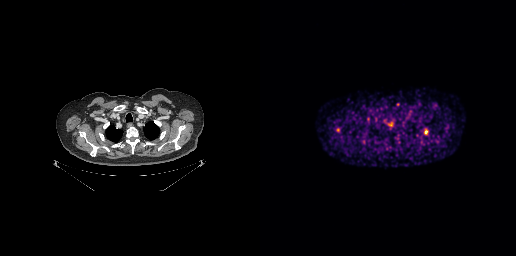
Left: CT. Right: PSMA PET, same axial level, 68Ga-PSMA tracer. PET matrix 256×256, 2.7 mm in-plane voxel size.
Coordinates are pixels of the whole 516×256 image, on the PET (right) panel. PSMA-avid tumor lesion bounding boxes:
| # | x0 | y0 | x1 | y1 |
|---|---|---|---|---|
| 1 | 424 | 130 | 427 | 134 |